modality: PSMA PET/CT | tracer: [18F]PSMA-1007 | view: axial | PET matrix: 200×200
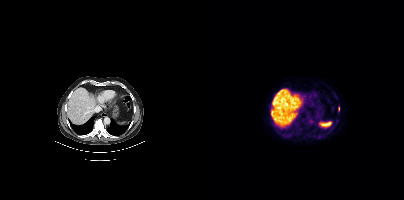
Coordinates are pixels of the whole 404×200 image, on the PET (right) panel. (showing 1 of 2 foci) Small PSMA-avid focus (2 to 4 PET voxels across) near (center x, center y): (338, 108).